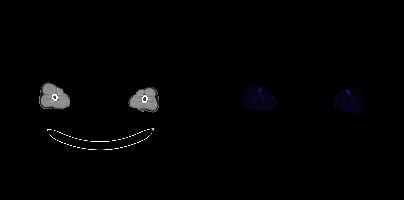
No tumor lesions annotated on this slice. Facial anatomy redacted by setting a rectangular region of the head to black. Left: CT. Right: PSMA PET, same axial level, 18F-PSMA tracer. PET matrix 200×200, 4.1 mm in-plane voxel size.